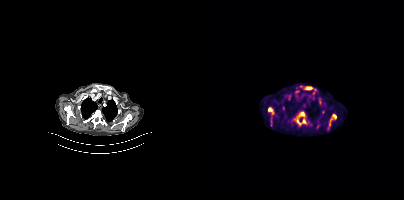
Coordinates are pixels of the whole 404×200 image, on the PET (right) panel. (showing 6 of 8 foci) PSMA-avid tumor lesion bounding boxes (x0,y0,x1,y1): [294,111,307,125]; [268,107,274,114]; [270,117,273,126]; [327,123,331,130]; [286,94,291,100]; [305,86,312,89]. Two-panel axial: CT | PSMA PET, 18F tracer. Acquired on Siemens Biograph mCT Flow 20.